Technique: Paired axial CT (left) and PSMA PET (right), 18F-PSMA tracer. acquired on Siemens Biograph mCT Flow 20. slice 204 of 454. PET matrix 200×200, 4.1 mm in-plane voxel size.
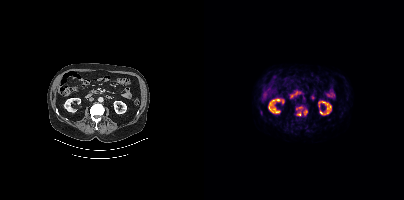
Findings: Coordinates are pixels of the whole 404×200 image, on the PET (right) panel. PSMA-avid tumor lesion bounding boxes (x0, y0)-(x1, y1): (296, 106)-(302, 115); (303, 110)-(307, 115).